Paired axial CT (left) and PSMA PET (right), [18F]PSMA-1007 tracer. Acquired on Siemens Biograph mCT Flow 20. PET matrix 200×200, 4.1 mm in-plane voxel size.
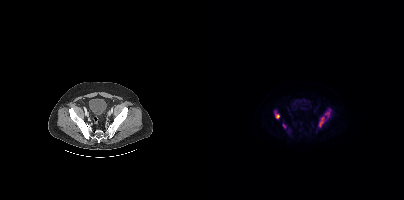
Coordinates are pixels of the whole 404×200 image, on the PET (right) panel. PSMA-avid tumor lesion bounding boxes:
| # | x0 | y0 | x1 | y1 |
|---|---|---|---|---|
| 1 | 319 | 117 | 324 | 126 |
| 2 | 275 | 111 | 279 | 118 |
| 3 | 325 | 110 | 330 | 117 |
Small PSMA-avid focus (2 to 4 PET voxels across) near (center x, center y): (284, 125).